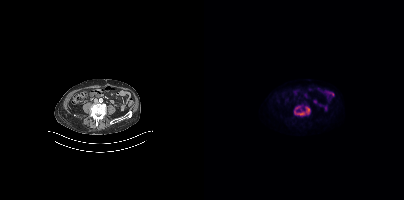
{"modality":"PSMA PET/CT","view":"axial","tracer":"18F","image_size":[404,200],"boxes_on":"pet_panel","coord_format":"x0,y0,x1,y1","lesion_bboxes":[[294,105,310,116]]}